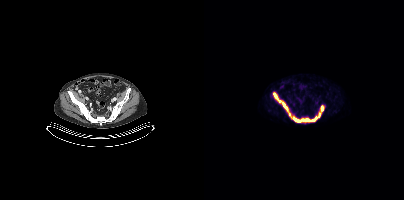
{"modality":"PSMA PET/CT","view":"axial","tracer":"18F","image_size":[404,200],"boxes_on":"pet_panel","coord_format":"x0,y0,x1,y1","lesion_bboxes":[[273,92,289,114],[294,117,317,122],[321,106,323,110]],"small_foci_centers":[[319,114]]}